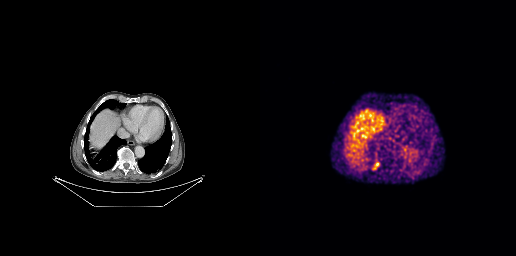
Coordinates are pixels of the whole 516×256 image, on the PET (right) panel. PSMA-avid tumor lesion bounding box (x1, y1, x2, y2): x1=372 y1=162 x2=379 y2=169.